Technique: Left: CT. Right: PSMA PET, same axial level, [18F]PSMA-1007 tracer.
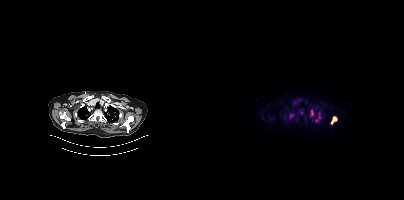
Findings: Coordinates are pixels of the whole 404×200 image, on the PET (right) panel. (showing 5 of 6 foci) PSMA-avid tumor lesion bounding boxes (x0, y0)-(x1, y1): (331, 116)-(337, 124); (311, 110)-(313, 115). Small PSMA-avid foci (2 to 4 PET voxels across) near (center x, center y): (291, 115); (319, 117); (316, 120).